Left: CT. Right: PSMA PET, same axial level, 18F-PSMA tracer.
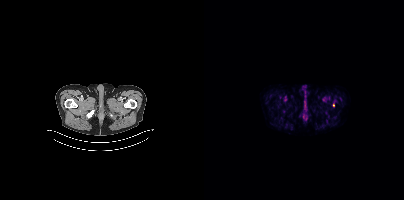
Coordinates are pixels of the whole 404×200 image, on the PET (right) panel. Small PSMA-avid focus (2 to 4 PET voxels across) near (center x, center y): (333, 104).